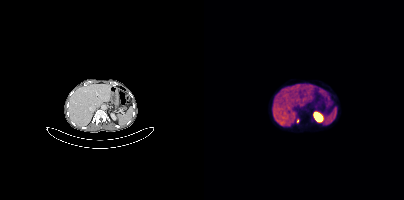
Left: CT. Right: PSMA PET, same axial level, 68Ga-PSMA tracer. Acquired on Siemens Biograph mCT Flow 20. PET matrix 200×200, 4.1 mm in-plane voxel size. Coordinates are pixels of the whole 404×200 image, on the PET (right) panel. Small PSMA-avid focus (2 to 4 PET voxels across) near (center x, center y): (297, 120).